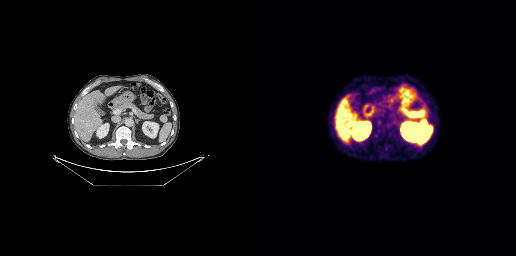
Left: CT. Right: PSMA PET, same axial level, 68Ga tracer. Slice position z = -625 mm. PET matrix 256×256, 2.7 mm in-plane voxel size.
Coordinates are pixels of the whole 516×256 image, on the PET (right) panel. PSMA-avid tumor lesion bounding boxes:
| # | x0 | y0 | x1 | y1 |
|---|---|---|---|---|
| 1 | 421 | 119 | 427 | 125 |